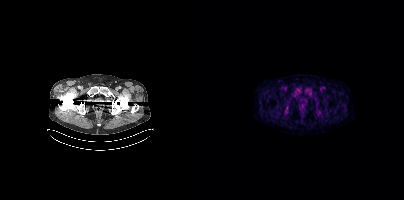
Negative for PSMA-avid disease on this slice. Two-panel axial: CT | PSMA PET, 18F-PSMA tracer.